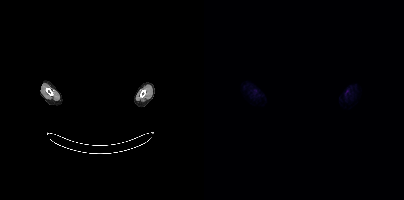
No tumor lesions annotated on this slice. Paired axial CT (left) and PSMA PET (right), 18F tracer. Slice 410 of 425. An anonymization step blacked out a rectangle over the head in this scan.